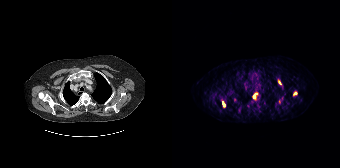
Coordinates are pixels of the whole 340×168 image, on the PET (right) panel. (showing 4 of 6 foci) PSMA-avid tumor lesion bounding boxes (x0, y0)-(x1, y1): (252, 92)-(257, 99) / (222, 101)-(225, 107) / (293, 91)-(297, 95) / (278, 80)-(281, 84).